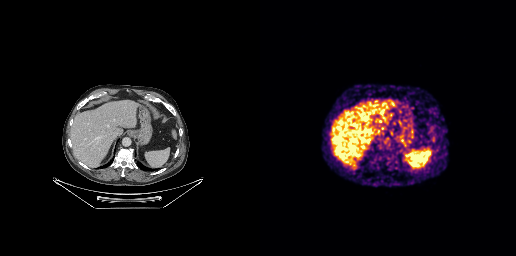
Paired axial CT (left) and PSMA PET (right), [68Ga]Ga-PSMA-11 tracer. Slice position z = -515 mm. PET matrix 256×256, 2.7 mm in-plane voxel size. No PSMA-avid tumor lesions on this slice.